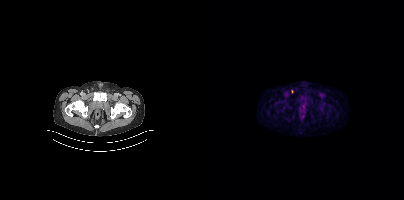
Coordinates are pixels of the whole 404×200 image, on the PET (right) panel. Small PSMA-avid focus (2 to 4 PET voxels across) near (center x, center y): (292, 91). Paired axial CT (left) and PSMA PET (right), 18F tracer. Acquired on Siemens Biograph mCT Flow 20. Slice position z = -1506 mm. PET matrix 200×200, 4.1 mm in-plane voxel size.